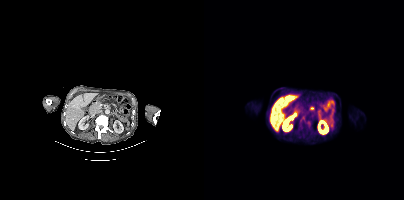
{"image_size":[404,200],"boxes_on":"pet_panel","coord_format":"x0,y0,x1,y1","lesion_bboxes":[[300,115,306,122]],"modality":"PSMA PET/CT","view":"axial","tracer":"18F-PSMA"}